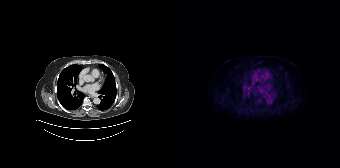
Negative for PSMA-avid disease on this slice.